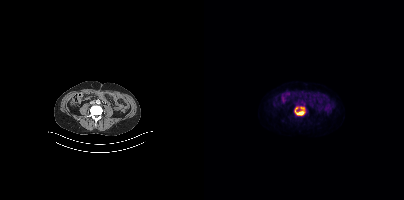
Coordinates are pixels of the whole 404×200 image, on the PET (right) panel. PSMA-avid tumor lesion bounding box (x1, y1, x2, y2): x1=294 y1=106 x2=305 y2=115.